Left: CT. Right: PSMA PET, same axial level, 18F-PSMA tracer. Slice 111 of 421.
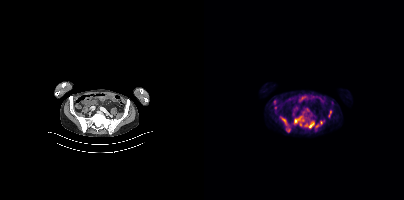
Coordinates are pixels of the whole 404×200 image, on the PET (right) panel. PSMA-avid tumor lesion bounding boxes (partial; 2 more foci not listed):
| # | x0 | y0 | x1 | y1 |
|---|---|---|---|---|
| 1 | 294 | 117 | 304 | 126 |
| 2 | 304 | 121 | 314 | 128 |
| 3 | 284 | 121 | 290 | 130 |
Small PSMA-avid foci (2 to 4 PET voxels across) near (center x, center y): (321, 122); (330, 112); (315, 126).